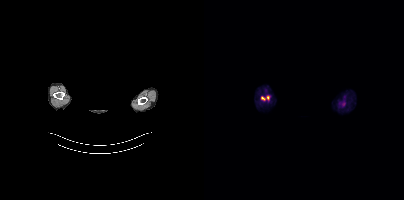
deidentification: head region blacked out before release | modality: PSMA PET/CT | tracer: [18F]PSMA-1007 | view: axial | PET matrix: 200×200
This slice has no annotated PSMA-avid lesion.